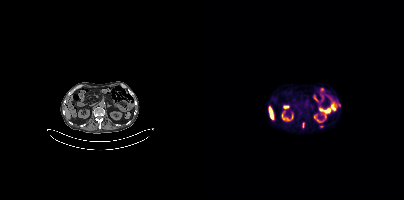
Coordinates are pixels of the whole 404×200 image, on the PET (right) panel. PSMA-avid tumor lesion bounding box (x1, y1, x2, y2): x1=302 y1=122 x2=304 y2=127. Small PSMA-avid foci (2 to 4 PET voxels across) near (center x, center y): (321, 126); (339, 103). Two-panel axial: CT | PSMA PET, [18F]PSMA-1007 tracer. Acquired on Siemens Biograph mCT Flow 20. Slice 183 of 385.